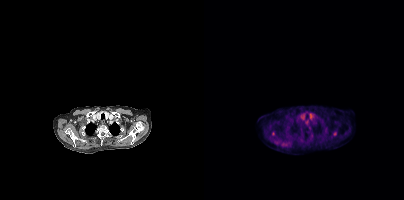
Coordinates are pixels of the whole 404×200 image, on the PET (right) panel. PSMA-avid tumor lesion bounding boxes:
| # | x0 | y0 | x1 | y1 |
|---|---|---|---|---|
| 1 | 333 | 132 | 336 | 136 |
Small PSMA-avid foci (2 to 4 PET voxels across) near (center x, center y): (273, 133); (311, 135).
Left: CT. Right: PSMA PET, same axial level, 18F-PSMA tracer.